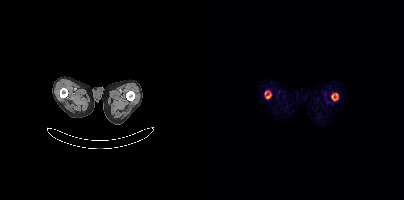
- Paired axial CT (left) and PSMA PET (right), [18F]PSMA-1007 tracer
- acquired on Siemens Biograph mCT Flow 20
- slice 16 of 401
Findings: Coordinates are pixels of the whole 404×200 image, on the PET (right) panel. PSMA-avid tumor lesion bounding boxes (x1, y1, x2, y2): x1=331 y1=93 x2=338 y2=100 | x1=265 y1=91 x2=271 y2=98.